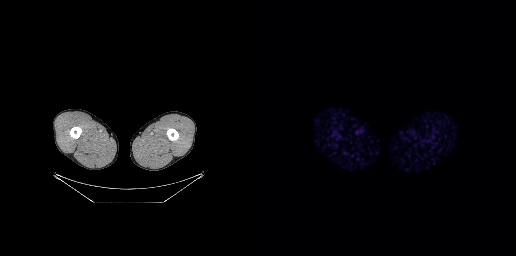
No PSMA-avid tumor lesions on this slice.